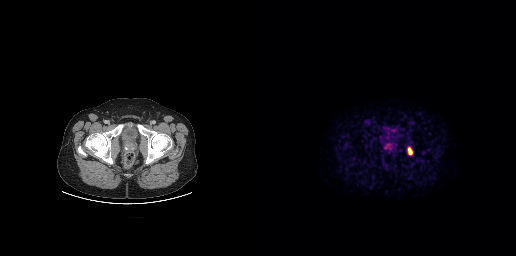
Coordinates are pixels of the whole 516×256 image, on the PET (right) panel. (showing 1 of 2 foci) PSMA-avid tumor lesion bounding box (x0, y0)-(x1, y1): (407, 146)-(413, 155).